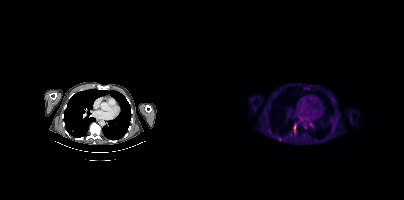
- Two-panel axial: CT | PSMA PET, 18F-PSMA tracer
- acquired on Siemens Biograph mCT Flow 20
- slice 248 of 403
- PET matrix 200×200, 4.1 mm in-plane voxel size
Findings: Coordinates are pixels of the whole 404×200 image, on the PET (right) panel. (showing 1 of 2 foci) PSMA-avid tumor lesion bounding box (x1, y1, x2, y2): x1=294 y1=124 x2=295 y2=132.